Left: CT. Right: PSMA PET, same axial level, 18F-PSMA tracer.
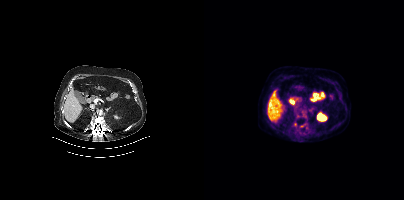
Only PSMA-avid lesion pieces thinner than 2 PET voxels on this slice (not listed).